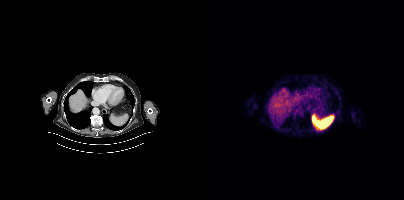
No PSMA-avid tumor lesions on this slice. Two-panel axial: CT | PSMA PET, [18F]PSMA-1007 tracer. Acquired on Siemens Biograph mCT Flow 20. Slice 253 of 427.